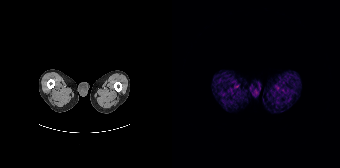
Left: CT. Right: PSMA PET, same axial level, [68Ga]Ga-PSMA-11 tracer. Negative for PSMA-avid disease on this slice.